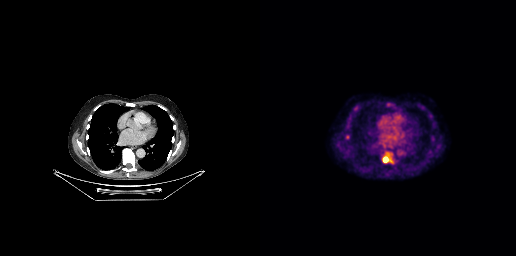
{"image_size":[516,256],"boxes_on":"pet_panel","coord_format":"x0,y0,x1,y1","lesion_bboxes":[[383,156,391,162],[345,134,349,139]],"modality":"PSMA PET/CT","view":"axial","tracer":"[18F]PSMA-1007"}